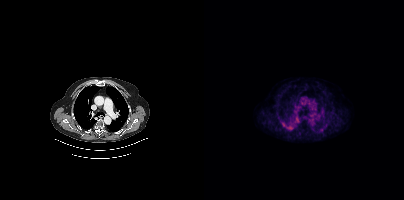
{"image_size":[404,200],"boxes_on":"pet_panel","coord_format":"x0,y0,x1,y1","psma_avid_lesions":false,"modality":"PSMA PET/CT","view":"axial","tracer":"18F-PSMA"}